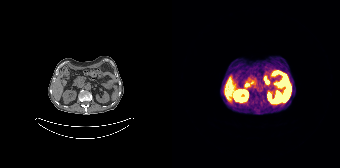
Findings: No tumor lesions annotated on this slice.
Technique: Left: CT. Right: PSMA PET, same axial level, [68Ga]Ga-PSMA-11 tracer. slice position z = -1421 mm. PET matrix 168×168, 4.1 mm in-plane voxel size.